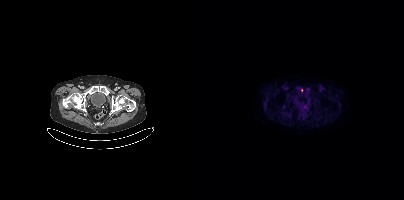
Findings: Coordinates are pixels of the whole 404×200 image, on the PET (right) panel. Small PSMA-avid focus (2 to 4 PET voxels across) near (center x, center y): (301, 90).
Technique: Paired axial CT (left) and PSMA PET (right), 18F-PSMA tracer.